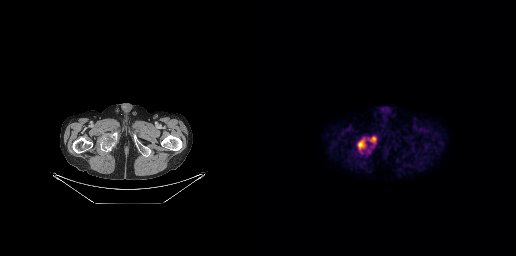
{"modality":"PSMA PET/CT","view":"axial","tracer":"18F-PSMA","image_size":[516,256],"boxes_on":"pet_panel","coord_format":"x0,y0,x1,y1","partial":true,"lesion_bboxes":[[357,136,376,152]]}